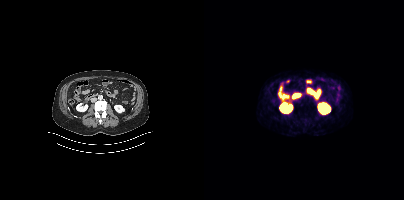
Technique: Left: CT. Right: PSMA PET, same axial level, 68Ga tracer. slice 200 of 450.
Findings: No PSMA-avid tumor lesions on this slice.